modality: PSMA PET/CT | tracer: [18F]PSMA-1007 | view: axial
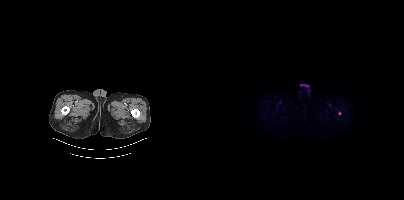
Only PSMA-avid lesion pieces thinner than 2 PET voxels on this slice (not listed).